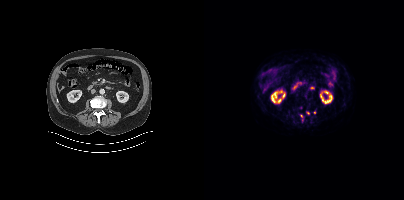
Coordinates are pixels of the whole 404×200 image, on the PET (right) panel. Small PSMA-avid foci (2 to 4 PET voxels across) near (center x, center y): (308, 112), (314, 112), (301, 116).
modality: PSMA PET/CT | tracer: 18F-PSMA | view: axial | PET matrix: 200×200